Two-panel axial: CT | PSMA PET, 18F tracer.
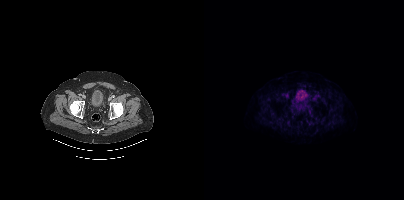
Negative for PSMA-avid disease on this slice.